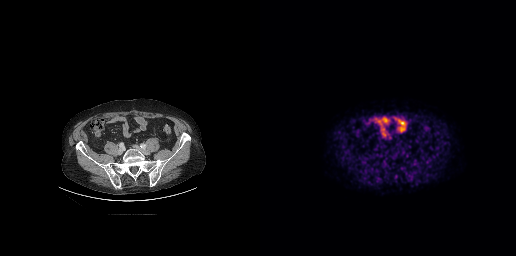
Coordinates are pixels of the whole 516×256 image, on the PET (right) panel. Small PSMA-avid focus (2 to 4 PET voxels across) near (center x, center y): (377, 163).